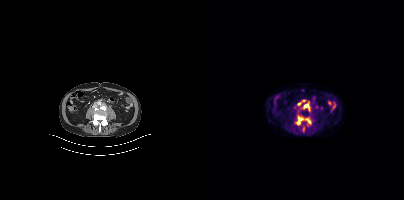
Findings: Coordinates are pixels of the whole 404×200 image, on the PET (right) panel. (showing 3 of 5 foci) PSMA-avid tumor lesion bounding boxes (x0, y0)-(x1, y1): (297, 116)-(303, 124) | (305, 118)-(310, 123) | (304, 104)-(308, 107).
- Two-panel axial: CT | PSMA PET, 18F-PSMA tracer
- acquired on Siemens Biograph mCT Flow 20
- slice position z = -804 mm